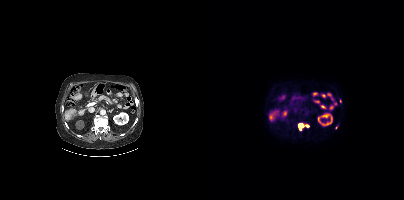
Coordinates are pixels of the whole 404×200 image, on the PET (right) panel. PSMA-avid tumor lesion bounding box (x1, y1, x2, y2): x1=298 y1=124 x2=309 y2=130.